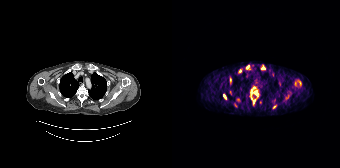
{"modality":"PSMA PET/CT","view":"axial","tracer":"68Ga-PSMA","image_size":[340,168],"boxes_on":"pet_panel","coord_format":"x0,y0,x1,y1","partial":true,"lesion_bboxes":[[250,96,255,103],[261,66,265,69],[223,94,226,98],[230,78,231,82],[251,90,252,94]],"small_foci_centers":[[256,92],[247,66],[274,107],[235,105]]}